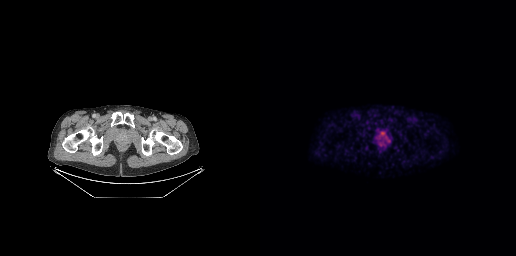
Coordinates are pixels of the whole 516×256 image, on the PET (right) panel. PSMA-avid tumor lesion bounding box (x0,y0,x1,y1): [376,131,390,146].
modality: PSMA PET/CT | tracer: 18F-PSMA | view: axial